Left: CT. Right: PSMA PET, same axial level, [18F]PSMA-1007 tracer. PET matrix 200×200, 4.1 mm in-plane voxel size.
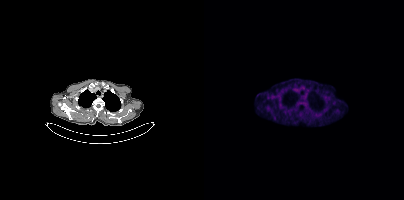
No PSMA-avid tumor lesions on this slice.